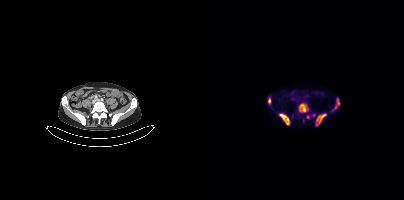
{"modality":"PSMA PET/CT","view":"axial","tracer":"[18F]PSMA-1007","image_size":[404,200],"boxes_on":"pet_panel","coord_format":"x0,y0,x1,y1","partial":true,"lesion_bboxes":[[299,103,308,112],[279,113,289,124],[315,113,326,126],[334,98,339,109],[268,97,270,104]],"small_foci_centers":[[308,116],[313,115]]}